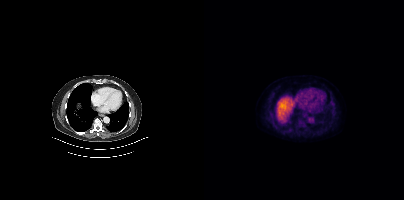
No tumor lesions annotated on this slice.